modality: PSMA PET/CT | tracer: 68Ga | view: axial | PET matrix: 200×200
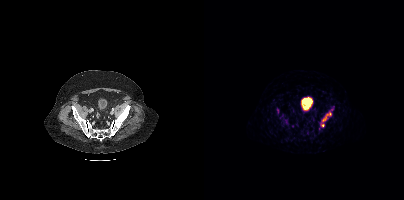
Coordinates are pixels of the whole 404×200 image, on the PET (right) panel. PSMA-avid tumor lesion bounding box (x1, y1, x2, y2): x1=320 y1=109 x2=333 y2=126.